- Left: CT. Right: PSMA PET, same axial level, [18F]PSMA-1007 tracer
- slice position z = -920 mm
- PET matrix 200×200, 4.1 mm in-plane voxel size
- part of this slice was blanked for de-identification
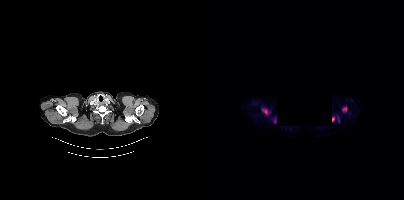
Findings: Coordinates are pixels of the whole 404×200 image, on the PET (right) panel. PSMA-avid tumor lesion bounding boxes (x0,y0,x1,y1): [262,109,267,114], [343,107,346,111], [332,117,334,121], [274,118,276,122].